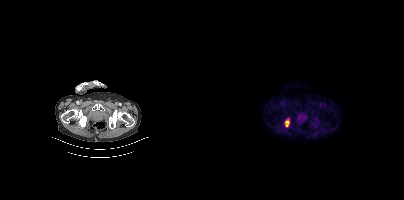
Left: CT. Right: PSMA PET, same axial level, 18F tracer.
Coordinates are pixels of the whole 404×200 image, on the PET (right) panel. PSMA-avid tumor lesion bounding boxes:
| # | x0 | y0 | x1 | y1 |
|---|---|---|---|---|
| 1 | 285 | 118 | 290 | 126 |